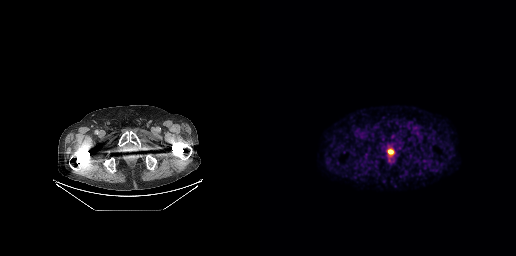
Paired axial CT (left) and PSMA PET (right), 18F-PSMA tracer. Acquired on GE Discovery 690. PET matrix 256×256, 2.7 mm in-plane voxel size. Coordinates are pixels of the whole 516×256 image, on the PET (right) panel. PSMA-avid tumor lesion bounding box (x1, y1, x2, y2): x1=387 y1=149 x2=394 y2=155.